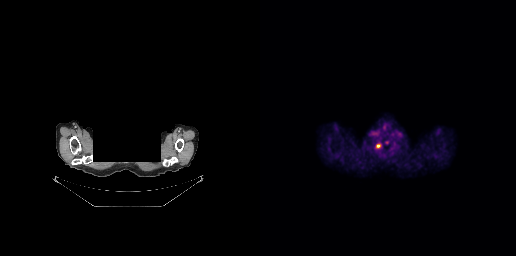
Findings: Coordinates are pixels of the whole 516×256 image, on the PET (right) panel. PSMA-avid tumor lesion bounding box (x0, y0)-(x1, y1): (376, 144)-(380, 147).
- a rectangular block over the head has been blanked out for de-identification
- Two-panel axial: CT | PSMA PET, 18F-PSMA tracer
- slice position z = -136 mm
- PET matrix 256×256, 2.7 mm in-plane voxel size